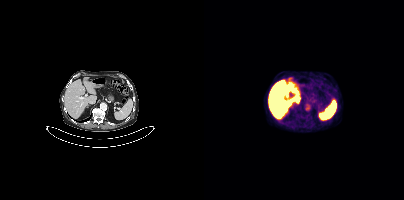
Paired axial CT (left) and PSMA PET (right), 18F-PSMA tracer. Slice position z = -1336 mm. PET matrix 200×200, 4.1 mm in-plane voxel size. No tumor lesions annotated on this slice.